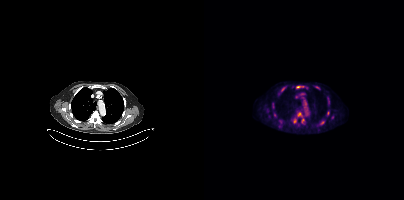
{"modality":"PSMA PET/CT","view":"axial","tracer":"18F-PSMA","image_size":[404,200],"boxes_on":"pet_panel","coord_format":"x0,y0,x1,y1","partial":true,"lesion_bboxes":[[296,86,304,87],[281,87,284,91]],"small_foci_centers":[[322,122],[299,114],[317,87],[294,121],[327,113],[302,120]]}